- Left: CT. Right: PSMA PET, same axial level, [68Ga]Ga-PSMA-11 tracer
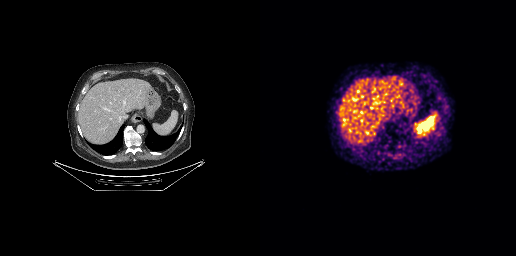
Findings: No tumor lesions annotated on this slice.